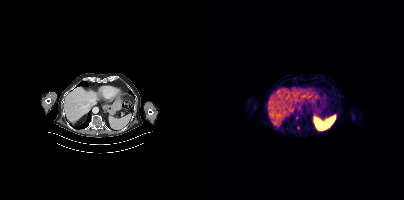
Two-panel axial: CT | PSMA PET, [18F]PSMA-1007 tracer. Slice position z = -636 mm. PET matrix 200×200, 4.1 mm in-plane voxel size. Negative for PSMA-avid disease on this slice.